Any black rectangle over the head is a privacy mask, not anatomy.
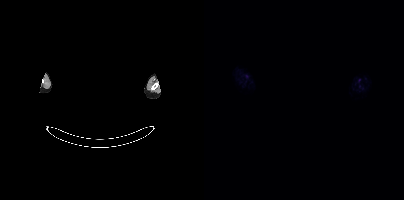
This slice has no annotated PSMA-avid lesion.